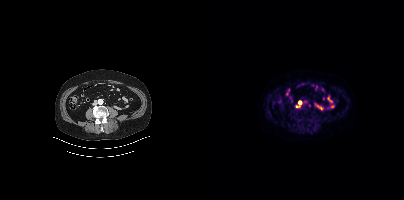
Coordinates are pixels of the whole 404×200 image, on the PET (right) panel. (showing 1 of 2 foci) Small PSMA-avid focus (2 to 4 PET voxels across) near (center x, center y): (300, 102).